modality: PSMA PET/CT | tracer: 18F-PSMA | view: axial
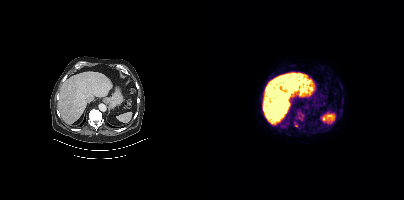
Only PSMA-avid lesion pieces thinner than 2 PET voxels on this slice (not listed).